- Left: CT. Right: PSMA PET, same axial level, 18F tracer
- slice 287 of 466
- PET matrix 200×200, 4.1 mm in-plane voxel size
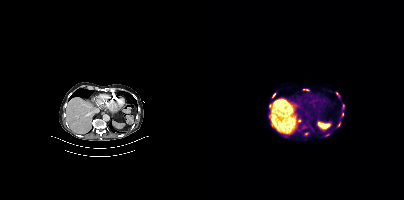
Findings: Coordinates are pixels of the whole 404×200 image, on the PET (right) panel. PSMA-avid tumor lesion bounding boxes (x0, y0)-(x1, y1): (336, 92)-(339, 97); (342, 104)-(344, 109); (341, 112)-(343, 117); (303, 89)-(308, 90); (272, 93)-(275, 97); (271, 124)-(274, 128). Small PSMA-avid foci (2 to 4 PET voxels across) near (center x, center y): (270, 105); (339, 124); (306, 133); (299, 121).